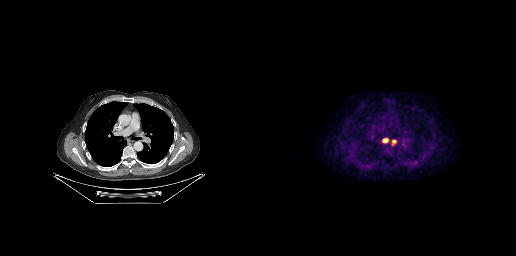
Technique: Two-panel axial: CT | PSMA PET, [18F]PSMA-1007 tracer. slice 188 of 263. PET matrix 256×256, 2.7 mm in-plane voxel size.
Findings: Coordinates are pixels of the whole 516×256 image, on the PET (right) panel. PSMA-avid tumor lesion bounding box (x1, y1, x2, y2): x1=383 y1=138 x2=388 y2=142. Small PSMA-avid focus (2 to 4 PET voxels across) near (center x, center y): (393, 141).